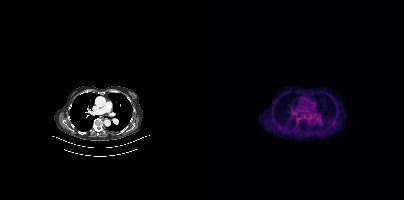
Technique: Left: CT. Right: PSMA PET, same axial level, 68Ga-PSMA tracer.
Findings: No PSMA-avid tumor lesions on this slice.